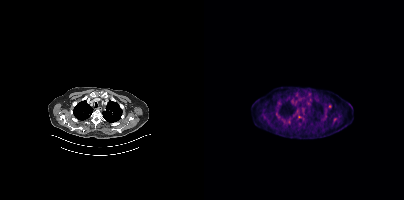
Coordinates are pixels of the whole 404×200 image, on the PET (right) panel. (showing 3 of 4 foci) Small PSMA-avid foci (2 to 4 PET voxels across) near (center x, center y): (330, 106); (299, 116); (288, 122).